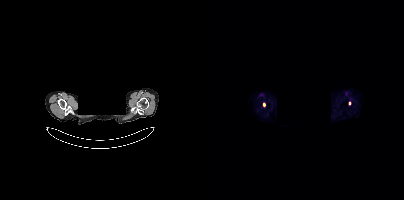
Technique: Paired axial CT (left) and PSMA PET (right), 18F tracer. slice position z = -1098 mm.
Note: A rectangular block over the head has been blanked out for de-identification.
Findings: Coordinates are pixels of the whole 404×200 image, on the PET (right) panel. Small PSMA-avid foci (2 to 4 PET voxels across) near (center x, center y): (349, 103) / (263, 104).